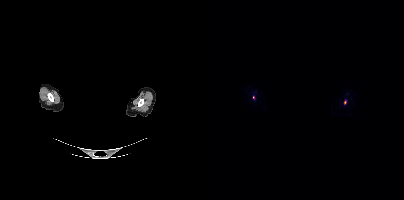
{"modality":"PSMA PET/CT","view":"axial","tracer":"18F","image_size":[404,200],"boxes_on":"pet_panel","coord_format":"x0,y0,x1,y1","deidentification":"rectangular block over head set to black","partial":true,"lesion_bboxes":[],"small_foci_centers":[[344,102]]}